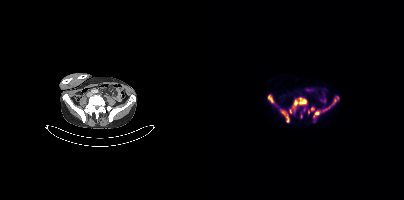
Left: CT. Right: PSMA PET, same axial level, [18F]PSMA-1007 tracer. PET matrix 200×200, 4.1 mm in-plane voxel size. Coordinates are pixels of the whole 404×200 image, on the PET (right) panel. (showing 10 of 14 foci) PSMA-avid tumor lesion bounding boxes (x0, y0)-(x1, y1): (292, 97)-(306, 110); (280, 109)-(289, 122); (331, 96)-(339, 105); (313, 111)-(320, 119); (268, 95)-(274, 103); (289, 109)-(291, 113). Small PSMA-avid foci (2 to 4 PET voxels across) near (center x, center y): (312, 108); (308, 111); (314, 121); (330, 106).